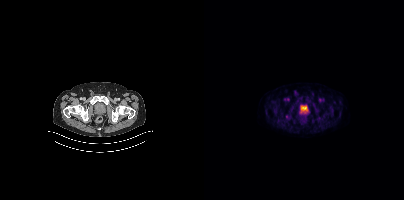
{"modality":"PSMA PET/CT","view":"axial","tracer":"[18F]PSMA-1007","image_size":[404,200],"boxes_on":"pet_panel","coord_format":"x0,y0,x1,y1","lesion_bboxes":[],"small_foci_centers":[[287,116]]}